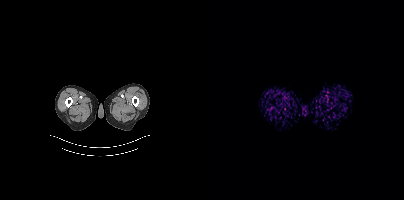
This slice has no annotated PSMA-avid lesion.